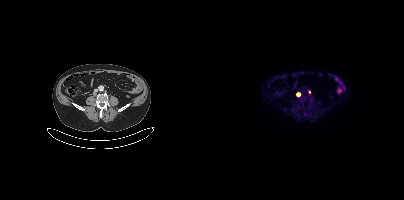
{"modality":"PSMA PET/CT","view":"axial","tracer":"18F","image_size":[404,200],"boxes_on":"pet_panel","coord_format":"x0,y0,x1,y1","lesion_bboxes":[],"small_foci_centers":[[298,94],[309,92]]}